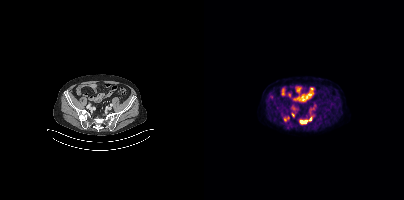
Coordinates are pixels of the whole 404×200 image, on the PET (right) panel. (showing 3 of 5 foci) PSMA-avid tumor lesion bounding box (x0,y0,x1,y1): [300,117,312,123]. Small PSMA-avid foci (2 to 4 PET voxels across) near (center x, center y): (293, 114); (285, 119).